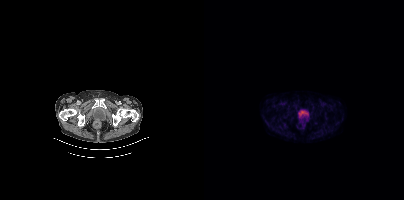
No tumor lesions annotated on this slice.